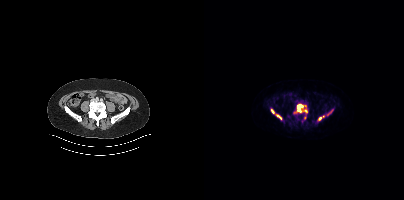
Coordinates are pixels of the whole 404×200 image, on the PET (right) panel. PSMA-avid tumor lesion bounding boxes (x1, y1, x2, y2): x1=297 y1=104 x2=303 y2=112 / x1=318 y1=115 x2=324 y2=120 / x1=276 y1=114 x2=281 y2=119 / x1=271 y1=109 x2=274 y2=113. Small PSMA-avid foci (2 to 4 PET voxels across) near (center x, center y): (305, 110) / (331, 111) / (328, 114).